modality: PSMA PET/CT | tracer: [18F]PSMA-1007 | view: axial
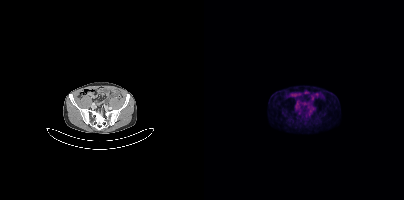
Coordinates are pixels of the whole 404×200 image, on the PET (right) panel. PSMA-avid tumor lesion bounding box (x0,y0,x1,y1): [309,106,313,110]. Small PSMA-avid focus (2 to 4 PET voxels across) near (center x, center y): (296, 108).